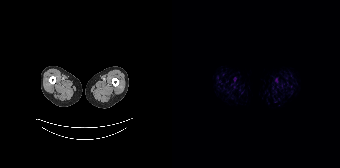
No PSMA-avid tumor lesions on this slice.